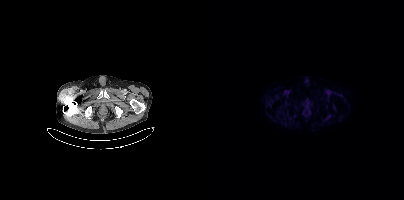
No PSMA-avid tumor lesions on this slice.